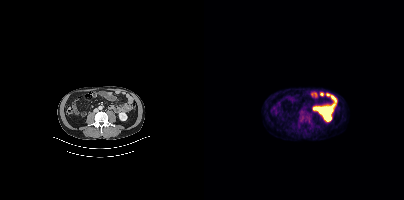
Left: CT. Right: PSMA PET, same axial level, 18F tracer. Acquired on Siemens Biograph mCT Flow 20. Slice position z = -354 mm. Coordinates are pixels of the whole 404×200 image, on the PET (right) panel. PSMA-avid tumor lesion bounding box (x0, y0)-(x1, y1): (299, 111)-(311, 123).